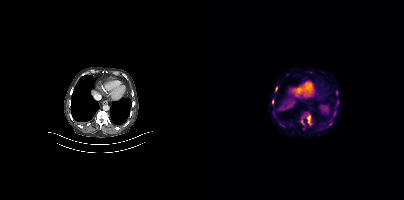
{"image_size":[404,200],"boxes_on":"pet_panel","coord_format":"x0,y0,x1,y1","lesion_bboxes":[[300,111,311,130],[272,109,276,115],[336,90,338,95],[275,86,277,91],[334,111,336,116],[272,99,273,104],[337,100,338,105]],"small_foci_centers":[[310,72],[330,124],[327,127],[287,74]],"modality":"PSMA PET/CT","view":"axial","tracer":"18F"}